Left: CT. Right: PSMA PET, same axial level, 18F tracer. PET matrix 256×256, 2.7 mm in-plane voxel size.
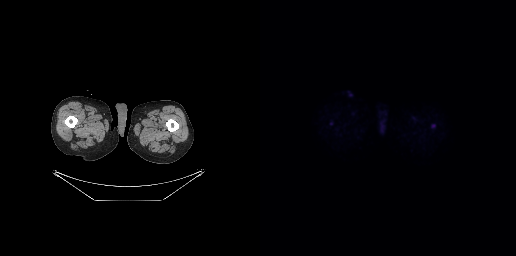
This slice has no annotated PSMA-avid lesion.